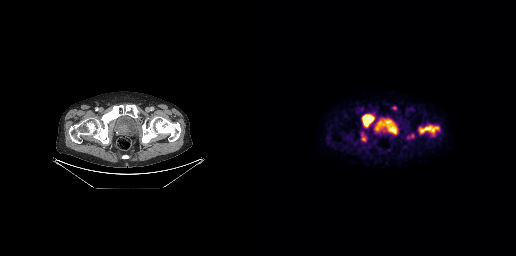
{"image_size":[516,256],"boxes_on":"pet_panel","coord_format":"x0,y0,x1,y1","partial":true,"lesion_bboxes":[[418,123,439,133],[362,115,373,126],[392,106,396,110]],"small_foci_centers":[[363,139]],"modality":"PSMA PET/CT","view":"axial","tracer":"[18F]PSMA-1007"}